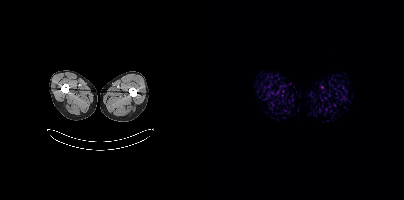
No PSMA-avid tumor lesions on this slice.